Privacy masking over the head, with the pixels inside a rectangle set to black.
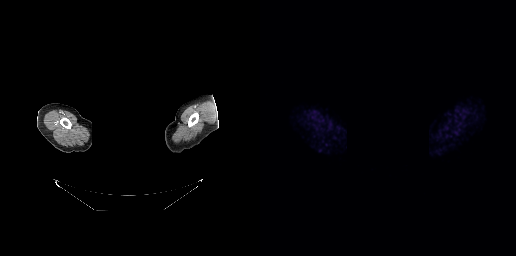
This slice has no annotated PSMA-avid lesion.